Technique: Paired axial CT (left) and PSMA PET (right), 18F tracer. slice 399 of 508.
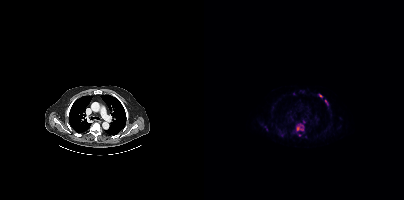
Findings: Coordinates are pixels of the whole 404×200 image, on the PET (right) panel. (showing 3 of 5 foci) PSMA-avid tumor lesion bounding boxes (x0,y0,x1,y1): [296,124,303,130]; [325,100,328,104]. Small PSMA-avid focus (2 to 4 PET voxels across) near (center x, center y): (320, 95).